Paired axial CT (left) and PSMA PET (right), 18F-PSMA tracer. Slice position z = -333 mm.
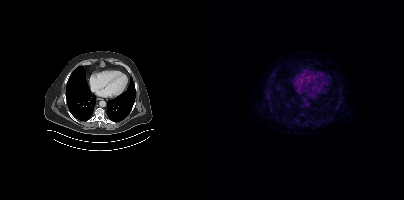
No tumor lesions annotated on this slice.